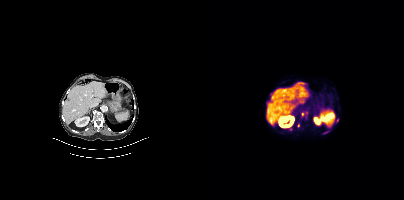
Coordinates are pixels of the whole 404×200 image, on the PET (right) panel. (showing 5 of 6 foci) PSMA-avid tumor lesion bounding box (x0, y0)-(x1, y1): (301, 111)-(308, 118). Small PSMA-avid foci (2 to 4 PET voxels across) near (center x, center y): (298, 125); (325, 132); (290, 129); (268, 121).